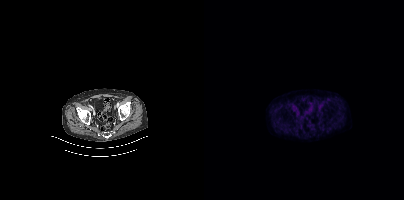
Findings: No PSMA-avid tumor lesions on this slice.
- Left: CT. Right: PSMA PET, same axial level, 18F-PSMA tracer
- slice position z = -1412 mm